Paired axial CT (left) and PSMA PET (right), [18F]PSMA-1007 tracer. Acquired on Siemens Biograph mCT Flow 20. Slice position z = -612 mm.
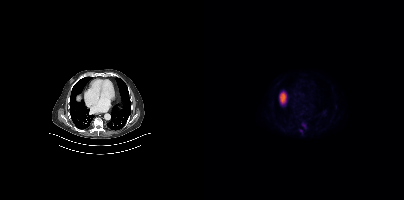
Coordinates are pixels of the whole 404×200 image, on the PET (right) panel. PSMA-avid tumor lesion bounding boxes (x0, y0)-(x1, y1): (301, 122)-(306, 128) / (298, 128)-(304, 134).